Technique: Two-panel axial: CT | PSMA PET, [18F]PSMA-1007 tracer. acquired on Siemens Biograph mCT Flow 20. PET matrix 200×200, 4.1 mm in-plane voxel size.
Note: Face de-identified by blanking a block of the head.
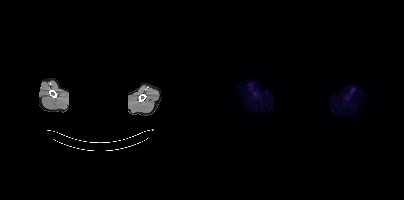
Findings: No PSMA-avid tumor lesions on this slice.